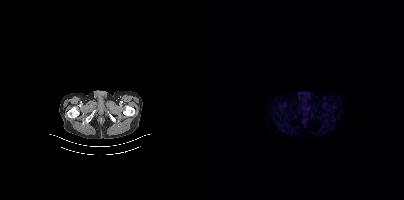
{"modality":"PSMA PET/CT","view":"axial","tracer":"18F-PSMA","image_size":[404,200],"boxes_on":"pet_panel","coord_format":"x0,y0,x1,y1","psma_avid_lesions":false}